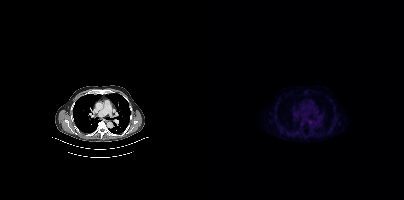
Technique: Left: CT. Right: PSMA PET, same axial level, 18F-PSMA tracer. acquired on Siemens Biograph mCT Flow 20. PET matrix 200×200, 4.1 mm in-plane voxel size.
Findings: No tumor lesions annotated on this slice.